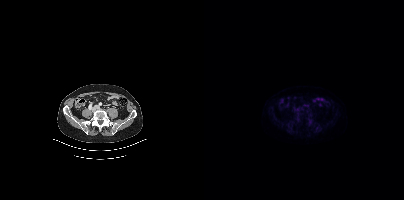
{"modality":"PSMA PET/CT","view":"axial","tracer":"18F-PSMA","image_size":[404,200],"boxes_on":"pet_panel","coord_format":"x0,y0,x1,y1","psma_avid_lesions":false}